Technique: Left: CT. Right: PSMA PET, same axial level, [18F]PSMA-1007 tracer. PET matrix 200×200, 4.1 mm in-plane voxel size.
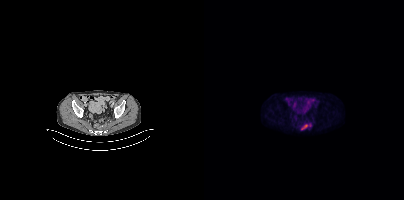
Findings: Coordinates are pixels of the whole 404×200 image, on the PET (right) panel. PSMA-avid tumor lesion bounding box (x0,y0,x1,y1): [301,124,311,129].